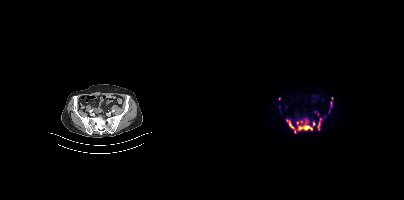
Left: CT. Right: PSMA PET, same axial level, [18F]PSMA-1007 tracer.
Coordinates are pixels of the whole 404×200 image, on the PET (right) panel. PSMA-avid tumor lesion bounding boxes (partial; 4 more foci not listed):
| # | x0 | y0 | x1 | y1 |
|---|---|---|---|---|
| 1 | 297 | 122 | 312 | 130 |
| 2 | 286 | 119 | 295 | 132 |
| 3 | 318 | 123 | 319 | 130 |
Small PSMA-avid foci (2 to 4 PET voxels across) near (center x, center y): (313, 124); (332, 98); (279, 98); (301, 121).